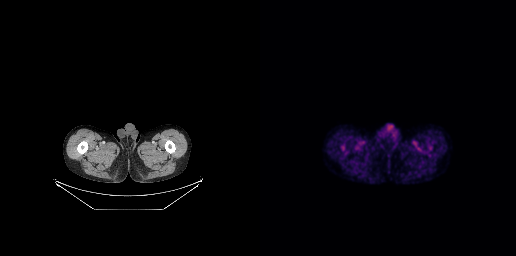
Findings: Negative for PSMA-avid disease on this slice.
Technique: Left: CT. Right: PSMA PET, same axial level, [18F]PSMA-1007 tracer.